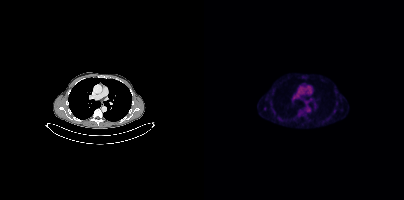
modality: PSMA PET/CT | tracer: [18F]PSMA-1007 | view: axial | PET matrix: 200×200
Coordinates are pixels of the whole 404×200 image, on the PET (right) panel. Small PSMA-avid focus (2 to 4 PET voxels across) near (center x, center y): (264, 108).